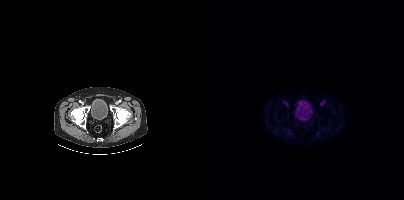
Left: CT. Right: PSMA PET, same axial level, 18F tracer. Negative for PSMA-avid disease on this slice.